- Left: CT. Right: PSMA PET, same axial level, 18F tracer
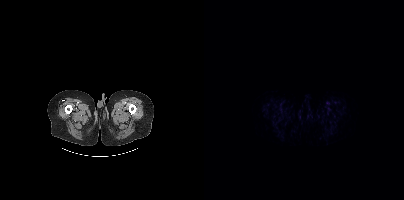
Findings: Negative for PSMA-avid disease on this slice.